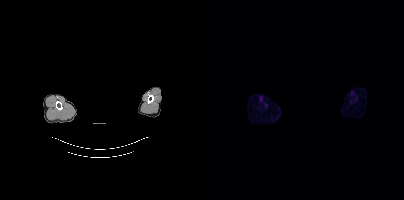
The head region is masked for de-identification.
No tumor lesions annotated on this slice.